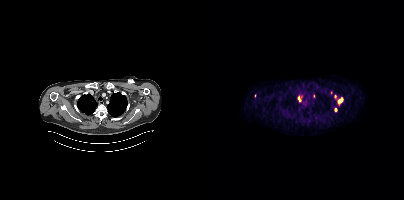
{"image_size":[404,200],"boxes_on":"pet_panel","coord_format":"x0,y0,x1,y1","partial":true,"lesion_bboxes":[[338,98,342,103],[298,97,300,101]],"small_foci_centers":[[335,109],[255,95],[313,96],[334,96],[331,92]],"modality":"PSMA PET/CT","view":"axial","tracer":"68Ga"}